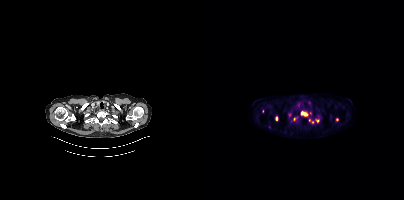
Findings: Coordinates are pixels of the whole 404×200 image, on the PET (right) panel. (showing 6 of 8 foci) PSMA-avid tumor lesion bounding boxes (x1, y1, x2, y2): x1=301 y1=112 x2=307 y2=116; x1=275 y1=116 x2=277 y2=120. Small PSMA-avid foci (2 to 4 PET voxels across) near (center x, center y): (337, 119); (309, 120); (312, 121); (317, 121).
- Left: CT. Right: PSMA PET, same axial level, 18F-PSMA tracer
- acquired on Siemens Biograph mCT Flow 20
- slice position z = -382 mm
- PET matrix 200×200, 4.1 mm in-plane voxel size